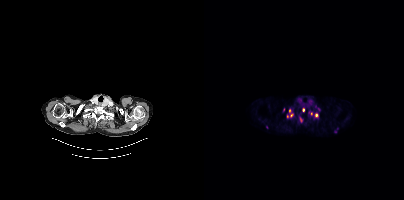
Findings: Coordinates are pixels of the whole 404×200 image, on the PET (right) panel. (showing 7 of 8 foci) PSMA-avid tumor lesion bounding boxes (x1, y1, x2, y2): x1=289 y1=109 x2=293 y2=117 / x1=298 y1=117 x2=301 y2=123. Small PSMA-avid foci (2 to 4 PET voxels across) near (center x, center y): (311, 113) / (303, 110) / (316, 115) / (266, 127) / (287, 116).
- Two-panel axial: CT | PSMA PET, 68Ga tracer